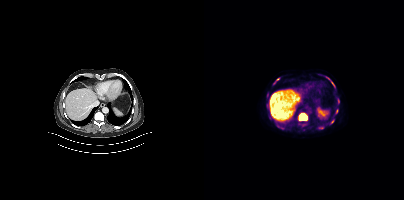
Coordinates are pixels of the whole 404×200 image, on the PET (right) panel. (showing 8 of 9 foci) PSMA-avid tumor lesion bounding boxes (x0, y0)-(x1, y1): (299, 113)-(307, 120) / (328, 78)-(333, 85) / (336, 109)-(337, 113). Small PSMA-avid foci (2 to 4 PET voxels across) near (center x, center y): (277, 79) / (322, 127) / (274, 83) / (267, 95) / (332, 121).